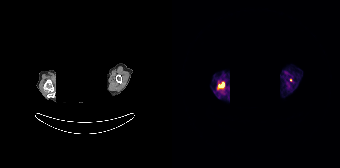
- the head region is masked for de-identification
- Left: CT. Right: PSMA PET, same axial level, 68Ga tracer
- slice position z = -674 mm
- PET matrix 168×168, 4.1 mm in-plane voxel size
Findings: Coordinates are pixels of the whole 340×168 image, on the PET (right) panel. PSMA-avid tumor lesion bounding box (x0, y0)-(x1, y1): (219, 82)-(224, 88). Small PSMA-avid focus (2 to 4 PET voxels across) near (center x, center y): (290, 79).